Technique: Left: CT. Right: PSMA PET, same axial level, 18F-PSMA tracer. acquired on GE Discovery 690. slice position z = -659 mm.
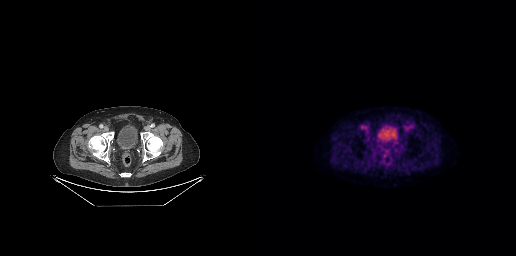
Findings: No PSMA-avid tumor lesions on this slice.